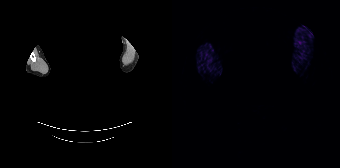
Findings: No PSMA-avid tumor lesions on this slice.
Technique: Two-panel axial: CT | PSMA PET, 68Ga-PSMA tracer. PET matrix 168×168, 4.1 mm in-plane voxel size.
Note: The head region is masked for de-identification.